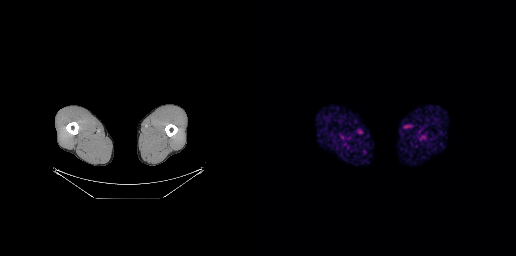
Two-panel axial: CT | PSMA PET, [18F]PSMA-1007 tracer. Acquired on GE Discovery 690. No PSMA-avid tumor lesions on this slice.